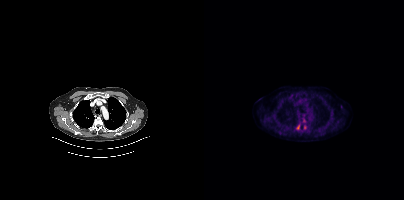
- Left: CT. Right: PSMA PET, same axial level, [18F]PSMA-1007 tracer
Findings: Coordinates are pixels of the whole 404×200 image, on the PET (right) panel. (showing 3 of 4 foci) PSMA-avid tumor lesion bounding box (x0,y0,x1,y1): [296,124,299,129]. Small PSMA-avid foci (2 to 4 PET voxels across) near (center x, center y): (305, 127); (304, 120).